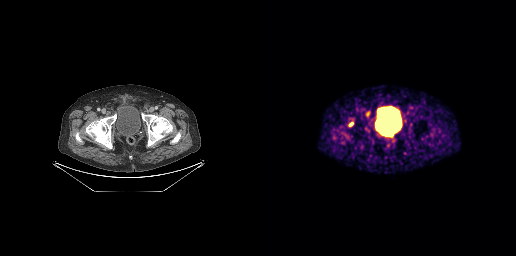
Coordinates are pixels of the whole 516×256 image, on the PET (right) panel. PSMA-avid tumor lesion bounding boxes (x0, y0)-(x1, y1): (366, 111)-(369, 115) | (349, 122)-(353, 126).